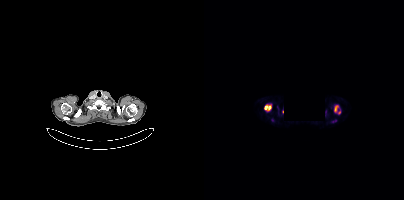
Technique: Two-panel axial: CT | PSMA PET, 68Ga tracer. acquired on Siemens Biograph mCT Flow 20.
Note: A block of pixels was blacked out before release to protect privacy.
Findings: Coordinates are pixels of the whole 404×200 image, on the PET (right) panel. (showing 2 of 4 foci) PSMA-avid tumor lesion bounding boxes (x1, y1, x2, y2): x1=264 y1=105 x2=271 y2=110; x1=334 y1=106 x2=337 y2=111.